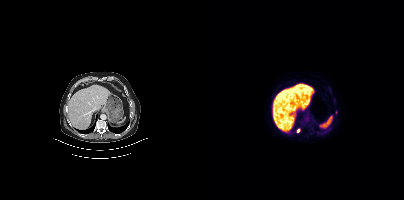
Left: CT. Right: PSMA PET, same axial level, [18F]PSMA-1007 tracer. Slice 240 of 401. Coordinates are pixels of the whole 404×200 image, on the PET (right) panel. (showing 1 of 2 foci) Small PSMA-avid focus (2 to 4 PET voxels across) near (center x, center y): (298, 130).